modality: PSMA PET/CT | tracer: [68Ga]Ga-PSMA-11 | view: axial | PET matrix: 168×168
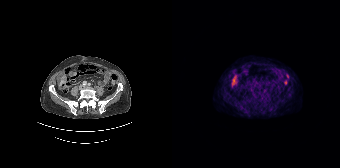
Coordinates are pixels of the whole 340×168 image, on the PET (right) panel. PSMA-avid tumor lesion bounding box (x0, y0)-(x1, y1): (231, 81)-(233, 85).